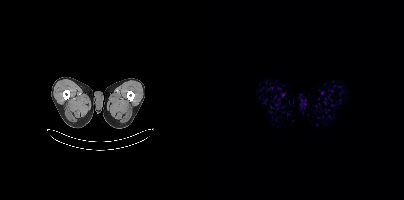
- Paired axial CT (left) and PSMA PET (right), 18F tracer
- PET matrix 200×200, 4.1 mm in-plane voxel size
Findings: No tumor lesions annotated on this slice.